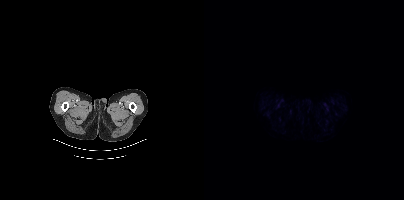
Two-panel axial: CT | PSMA PET, 18F-PSMA tracer. PET matrix 200×200, 4.1 mm in-plane voxel size. Negative for PSMA-avid disease on this slice.